modality: PSMA PET/CT | tracer: [18F]PSMA-1007 | view: axial
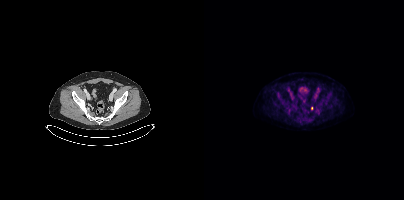
Coordinates are pixels of the whole 404×200 image, on the PET (right) panel. Small PSMA-avid focus (2 to 4 PET voxels across) near (center x, center y): (311, 108).